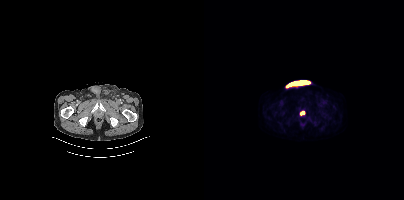
Findings: Coordinates are pixels of the whole 404×200 image, on the PET (right) panel. PSMA-avid tumor lesion bounding box (x0, y0)-(x1, y1): (300, 111)-(304, 115).
Technique: Two-panel axial: CT | PSMA PET, [18F]PSMA-1007 tracer.